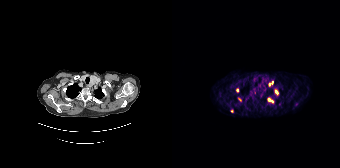
Coordinates are pixels of the whole 340×168 image, on the PET (right) panel. PSMA-avid tumor lesion bounding boxes (x0,y0,x1,y1): [268,98,273,102], [269,81,273,85], [275,90,278,94]. Small PSMA-avid foci (2 to 4 PET voxels across) near (center x, center y): (237, 89), (231, 110), (254, 92), (239, 99).
modality: PSMA PET/CT | tracer: 68Ga-PSMA | view: axial | PET matrix: 168×168